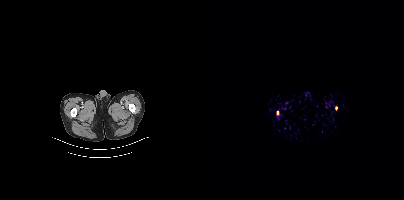
modality: PSMA PET/CT | tracer: [18F]PSMA-1007 | view: axial
Coordinates are pixels of the whole 404×200 image, on the PET (right) panel. Small PSMA-avid foci (2 to 4 PET voxels across) near (center x, center y): (336, 107) / (277, 112).